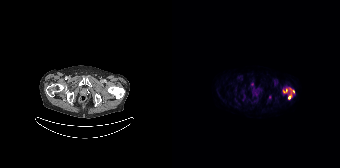
Coordinates are pixels of the whole 340×168 image, on the PET (right) panel. PSMA-avid tumor lesion bounding boxes (x0, y0)-(x1, y1): (288, 88)-(294, 99); (283, 88)-(287, 93). Small PSMA-avid focus (2 to 4 PET voxels across) near (center x, center y): (269, 97).